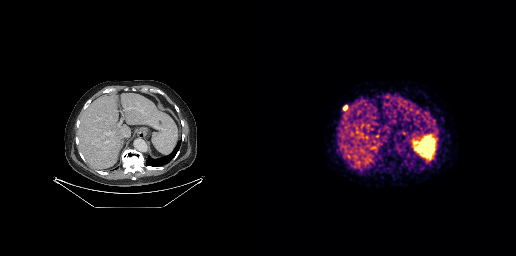
modality: PSMA PET/CT | tracer: 68Ga-PSMA | view: axial | PET matrix: 256×256
Coordinates are pixels of the whole 516×256 image, on the PET (right) panel. PSMA-avid tumor lesion bounding box (x0,y0,x1,y1): [343,105,347,109].